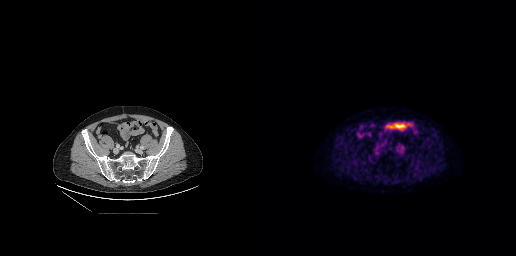
No tumor lesions annotated on this slice.